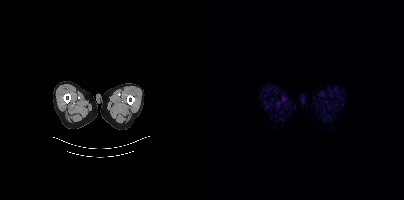
{"modality":"PSMA PET/CT","view":"axial","tracer":"[18F]PSMA-1007","image_size":[404,200],"boxes_on":"pet_panel","coord_format":"x0,y0,x1,y1","psma_avid_lesions":false}